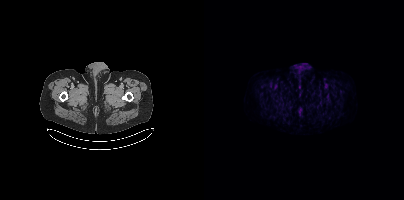
No PSMA-avid tumor lesions on this slice. Paired axial CT (left) and PSMA PET (right), 18F-PSMA tracer. Acquired on Siemens Biograph mCT Flow 20. Slice position z = -789 mm.